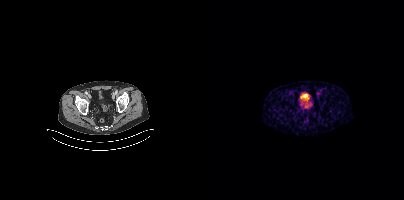
- Paired axial CT (left) and PSMA PET (right), 68Ga tracer
Findings: Negative for PSMA-avid disease on this slice.